Left: CT. Right: PSMA PET, same axial level, [68Ga]Ga-PSMA-11 tracer.
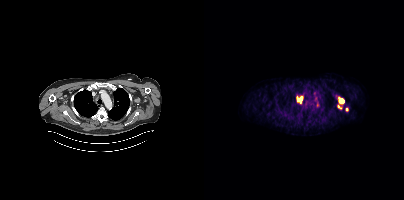
Coordinates are pixels of the whole 404×200 image, on the PET (right) panel. PSMA-avid tumor lesion bounding boxes:
| # | x0 | y0 | x1 | y1 |
|---|---|---|---|---|
| 1 | 338 | 97 | 344 | 103 |
| 2 | 297 | 97 | 302 | 101 |
| 3 | 315 | 97 | 317 | 101 |
Small PSMA-avid foci (2 to 4 PET voxels across) near (center x, center y): (339, 106); (346, 109).